modality: PSMA PET/CT | tracer: 18F-PSMA | view: axial
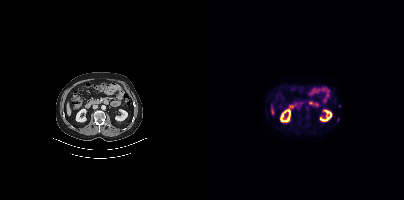
Only PSMA-avid lesion pieces thinner than 2 PET voxels on this slice (not listed).